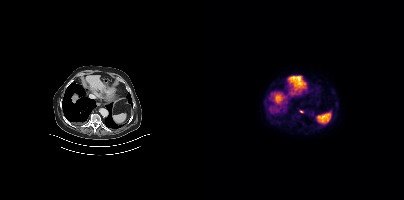
Coordinates are pixels of the whole 404×200 image, on the PET (right) panel. Small PSMA-avid focus (2 to 4 PET voxels across) near (center x, center y): (301, 111). Two-panel axial: CT | PSMA PET, 18F-PSMA tracer. Acquired on Siemens Biograph mCT Flow 20. PET matrix 200×200, 4.1 mm in-plane voxel size.